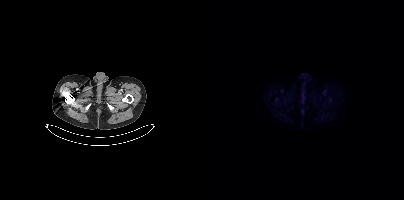
Negative for PSMA-avid disease on this slice.